Two-panel axial: CT | PSMA PET, 18F-PSMA tracer. PET matrix 168×168, 4.1 mm in-plane voxel size.
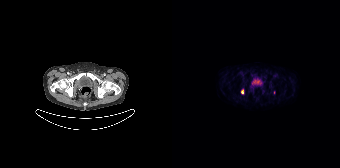
Coordinates are pixels of the whole 340×168 image, on the PET (right) panel. PSMA-avid tumor lesion bounding boxes:
| # | x0 | y0 | x1 | y1 |
|---|---|---|---|---|
| 1 | 241 | 89 | 243 | 93 |
Small PSMA-avid focus (2 to 4 PET voxels across) near (center x, center y): (274, 92).